Left: CT. Right: PSMA PET, same axial level, [68Ga]Ga-PSMA-11 tracer. Slice position z = -810 mm. PET matrix 168×168, 4.1 mm in-plane voxel size.
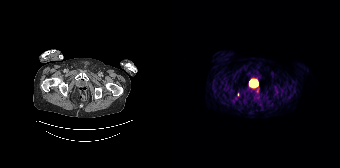
Only PSMA-avid lesion pieces thinner than 2 PET voxels on this slice (not listed).